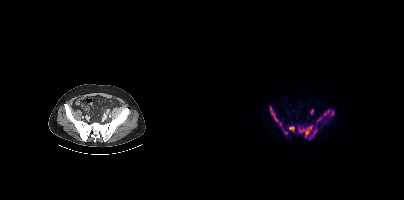
Paired axial CT (left) and PSMA PET (right), 18F-PSMA tracer. PET matrix 200×200, 4.1 mm in-plane voxel size. Coordinates are pixels of the whole 404×200 image, on the PET (right) panel. PSMA-avid tumor lesion bounding boxes (x0, y0)-(x1, y1): (299, 126)-(312, 136) / (323, 109)-(333, 115) / (270, 106)-(278, 121) / (289, 126)-(294, 131) / (313, 128)-(317, 133) / (317, 117)-(322, 121). Small PSMA-avid foci (2 to 4 PET voxels across) near (center x, center y): (285, 132) / (280, 124).